Two-panel axial: CT | PSMA PET, 18F-PSMA tracer. Acquired on Siemens Biograph mCT Flow 20.
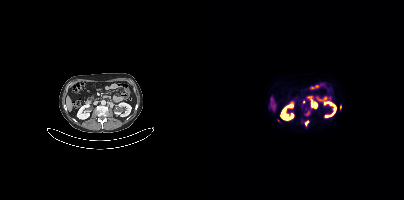
Coordinates are pixels of the whole 404×200 image, on the PET (right) panel. (showing 4 of 6 foci) PSMA-avid tumor lesion bounding boxes (x0,y0,x1,y1): [310,99,317,107], [305,120,308,125]. Small PSMA-avid foci (2 to 4 PET voxels across) near (center x, center y): (304, 101), (340, 107).